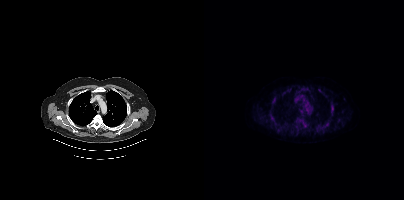
Coordinates are pixels of the whole 404×200 image, on the PET (right) panel. PSMA-avid tumor lesion bounding boxes (partial; 1 more focus not listed):
| # | x0 | y0 | x1 | y1 |
|---|---|---|---|---|
| 1 | 294 | 118 | 307 | 126 |
| 2 | 273 | 95 | 277 | 104 |
| 3 | 325 | 120 | 331 | 126 |
| 4 | 301 | 87 | 305 | 91 |
| 5 | 331 | 107 | 333 | 113 |
| 6 | 317 | 125 | 321 | 129 |
Small PSMA-avid foci (2 to 4 PET voxels across) near (center x, center y): (319, 90); (269, 113); (279, 130); (284, 93); (331, 101); (302, 115).
Two-panel axial: CT | PSMA PET, 18F-PSMA tracer. Acquired on Siemens Biograph mCT Flow 20. Slice 364 of 464.